Two-panel axial: CT | PSMA PET, 68Ga-PSMA tracer. Acquired on GE Discovery 690. Slice 17 of 263.
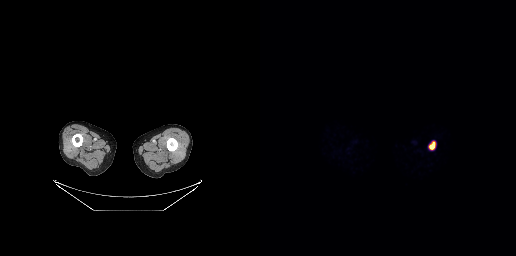
Coordinates are pixels of the whole 516×256 image, on the PET (right) panel. PSMA-avid tumor lesion bounding box (x0, y0)-(x1, y1): (430, 143)-(434, 148).